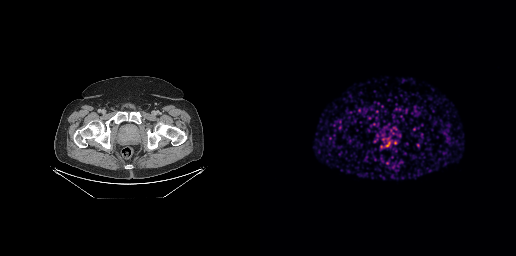
Coordinates are pixels of the whole 516×256 image, on the PET (right) panel. (showing 1 of 2 foci) PSMA-avid tumor lesion bounding box (x0, y0)-(x1, y1): (386, 142)-(390, 146).